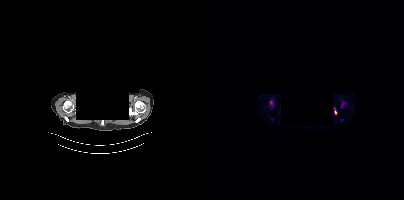
Coordinates are pixels of the whole 404×200 image, on the PET (right) panel. (showing 1 of 3 foci) PSMA-avid tumor lesion bounding box (x1, y1, x2, y2): x1=334 y1=107 x2=336 y2=113.
deidentification: privacy mask over head | modality: PSMA PET/CT | tracer: 18F-PSMA | view: axial | PET matrix: 200×200